Left: CT. Right: PSMA PET, same axial level, 18F tracer. Slice 211 of 429.
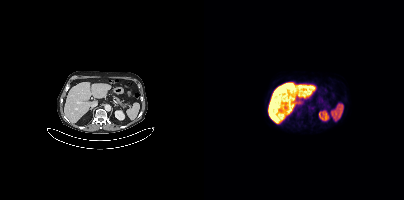
No tumor lesions annotated on this slice.